Paired axial CT (left) and PSMA PET (right), 18F tracer. Acquired on Siemens Biograph mCT Flow 20. PET matrix 200×200, 4.1 mm in-plane voxel size.
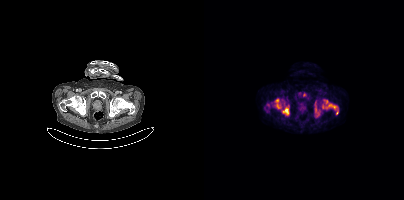
Coordinates are pixels of the whole 404×200 image, on the PET (right) panel. PSMA-avid tumor lesion bounding boxes (partial; 1 more focus not listed):
| # | x0 | y0 | x1 | y1 |
|---|---|---|---|---|
| 1 | 326 | 103 | 338 | 114 |
| 2 | 282 | 108 | 288 | 114 |
| 3 | 277 | 104 | 281 | 108 |
Small PSMA-avid foci (2 to 4 PET voxels across) near (center x, center y): (277, 100); (268, 105); (326, 101); (322, 106); (315, 109).